modality: PSMA PET/CT | tracer: 68Ga-PSMA | view: axial
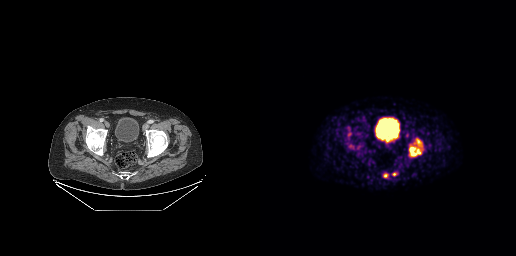
Coordinates are pixels of the whole 516×256 image, on the PET (right) panel. PSMA-avid tumor lesion bounding boxes (x0, y0)-(x1, y1): (409, 146)-(421, 156); (416, 139)-(421, 145); (383, 173)-(388, 177). Small PSMA-avid focus (2 to 4 PET voxels across) near (center x, center y): (394, 174).